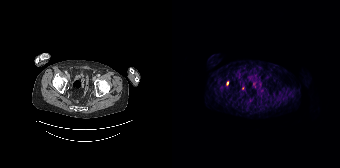
{"image_size":[340,168],"boxes_on":"pet_panel","coord_format":"x0,y0,x1,y1","lesion_bboxes":[],"small_foci_centers":[[227,83],[242,88]],"modality":"PSMA PET/CT","view":"axial","tracer":"68Ga-PSMA"}